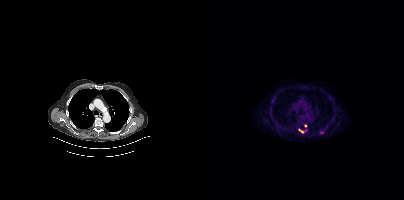
Technique: Left: CT. Right: PSMA PET, same axial level, [18F]PSMA-1007 tracer. PET matrix 200×200, 4.1 mm in-plane voxel size.
Findings: Coordinates are pixels of the whole 404×200 image, on the PET (right) panel. (showing 3 of 4 foci) PSMA-avid tumor lesion bounding box (x1, y1, x2, y2): x1=298 y1=129 x2=304 y2=133. Small PSMA-avid foci (2 to 4 PET voxels across) near (center x, center y): (321, 132) | (305, 126).